Paired axial CT (left) and PSMA PET (right), 18F tracer. Slice 246 of 423. PET matrix 200×200, 4.1 mm in-plane voxel size.
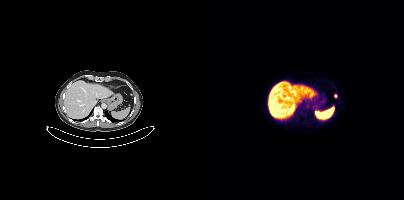
Coordinates are pixels of the whole 404×200 image, on the PET (right) panel. Small PSMA-avid focus (2 to 4 PET voxels across) near (center x, center y): (335, 95).